Paired axial CT (left) and PSMA PET (right), [18F]PSMA-1007 tracer. Acquired on Siemens Biograph 64-4R TruePoint. Slice 131 of 165.
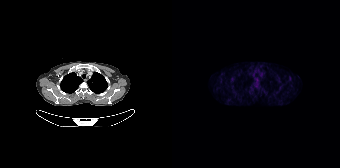
This slice has no annotated PSMA-avid lesion.